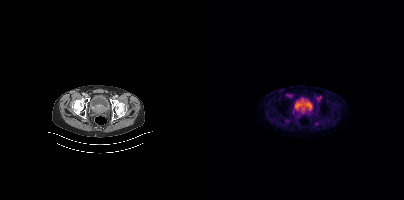
Technique: Left: CT. Right: PSMA PET, same axial level, [18F]PSMA-1007 tracer. slice position z = -772 mm. PET matrix 200×200, 4.1 mm in-plane voxel size.
Findings: Coordinates are pixels of the whole 404×200 image, on the PET (right) panel. PSMA-avid tumor lesion bounding box (x0,y0,x1,y1): [298,104,309,114].